- Two-panel axial: CT | PSMA PET, [18F]PSMA-1007 tracer
- slice position z = 190 mm
- head region blanked for anonymization (face removed)
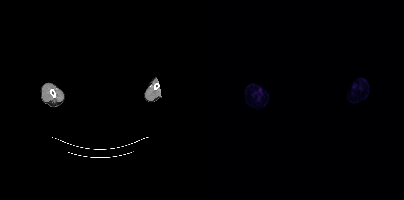
Findings: No tumor lesions annotated on this slice.